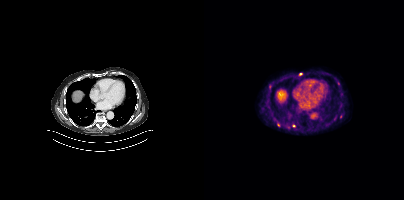
Two-panel axial: CT | PSMA PET, 18F-PSMA tracer. Coordinates are pixels of the whole 404×200 image, on the PET (right) panel. Small PSMA-avid foci (2 to 4 PET voxels across) near (center x, center y): (293, 125) / (300, 73) / (338, 83) / (278, 125).